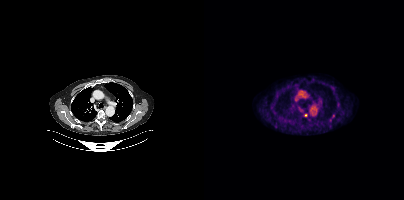
Coordinates are pixels of the whole 404×200 image, on the PET (right) panel. (showing 2 of 3 foci) Small PSMA-avid foci (2 to 4 PET voxels across) near (center x, center y): (333, 116) | (305, 114).